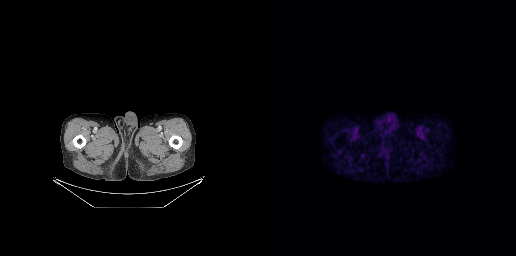
modality: PSMA PET/CT | tracer: [18F]PSMA-1007 | view: axial | PET matrix: 256×256
No tumor lesions annotated on this slice.